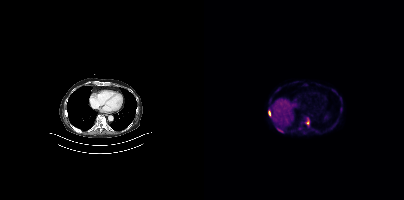
Coordinates are pixels of the whole 404×200 image, on the PET (right) panel. PSMA-avid tumor lesion bounding boxes:
| # | x0 | y0 | x1 | y1 |
|---|---|---|---|---|
| 1 | 305 | 118 | 309 | 125 |
| 2 | 268 | 111 | 270 | 115 |
| 3 | 279 | 129 | 283 | 132 |
Two-panel axial: CT | PSMA PET, 18F tracer.